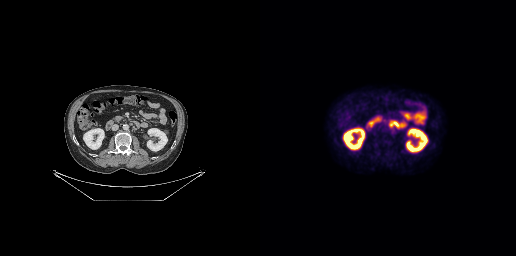
Technique: Left: CT. Right: PSMA PET, same axial level, 18F-PSMA tracer. acquired on GE Discovery 690. slice position z = -426 mm.
Findings: Coordinates are pixels of the whole 516×256 image, on the PET (right) panel. PSMA-avid tumor lesion bounding box (x0, y0)-(x1, y1): (389, 121)-(395, 127).